Left: CT. Right: PSMA PET, same axial level, 18F-PSMA tracer. Slice 22 of 395. PET matrix 200×200, 4.1 mm in-plane voxel size.
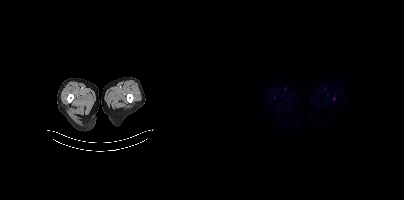
Negative for PSMA-avid disease on this slice.